modality: PSMA PET/CT | tracer: 18F-PSMA | view: axial
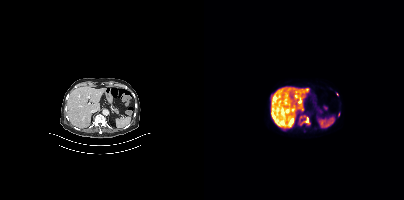
Coordinates are pixels of the whole 404×200 image, on the PET (right) panel. PSMA-avid tumor lesion bounding boxes (x0, y0)-(x1, y1): (276, 107)-(290, 114) | (271, 113)-(276, 118) | (305, 88)-(308, 92) | (306, 117)-(308, 122). Small PSMA-avid foci (2 to 4 PET voxels across) near (center x, center y): (276, 120) | (338, 114) | (337, 94).